modality: PSMA PET/CT | tracer: 18F-PSMA | view: axial | PET matrix: 200×200
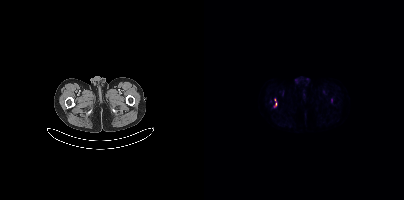
Coordinates are pixels of the whole 404×200 image, on the PET (right) panel. PSMA-avid tumor lesion bounding box (x1, y1, x2, y2): x1=274 y1=98 x2=276 y2=106.